Left: CT. Right: PSMA PET, same axial level, 18F-PSMA tracer.
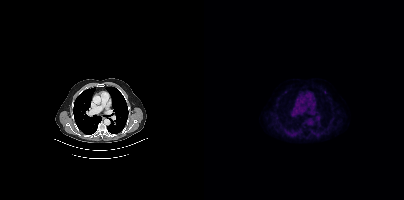
No PSMA-avid tumor lesions on this slice.